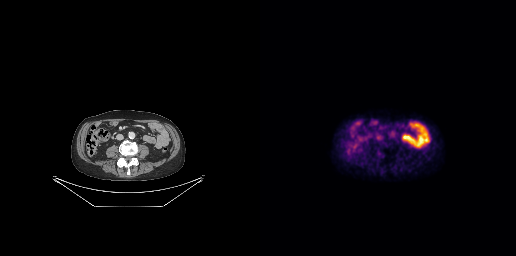
Negative for PSMA-avid disease on this slice.